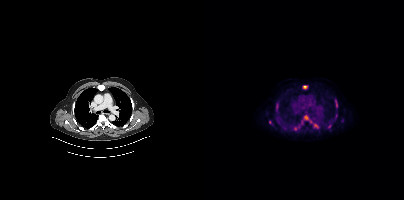
Coordinates are pixels of the whole 404×200 image, on the PET (right) panel. (showing 12 of 13 foci) PSMA-avid tumor lesion bounding boxes (x0, y0)-(x1, y1): (334, 98)-(338, 108) | (313, 123)-(318, 128) | (293, 125)-(299, 130) | (302, 116)-(307, 123) | (276, 103)-(278, 110) | (303, 85)-(307, 88) | (328, 124)-(331, 128). Small PSMA-avid foci (2 to 4 PET voxels across) near (center x, center y): (310, 120) | (342, 120) | (336, 115) | (270, 122) | (306, 127).